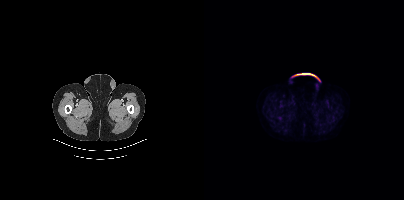
This slice has no annotated PSMA-avid lesion.